Two-panel axial: CT | PSMA PET, 18F tracer. PET matrix 200×200, 4.1 mm in-plane voxel size.
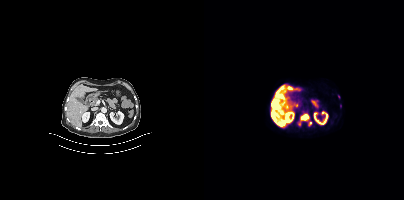
Coordinates are pixels of the whole 404×200 image, on the PET (right) panel. PSMA-avid tumor lesion bounding boxes:
| # | x0 | y0 | x1 | y1 |
|---|---|---|---|---|
| 1 | 275 | 91 | 284 | 98 |
| 2 | 272 | 100 | 277 | 107 |
| 3 | 301 | 116 | 307 | 119 |
| 4 | 286 | 86 | 291 | 90 |